Left: CT. Right: PSMA PET, same axial level, 18F-PSMA tracer. Acquired on Siemens Biograph mCT Flow 20.
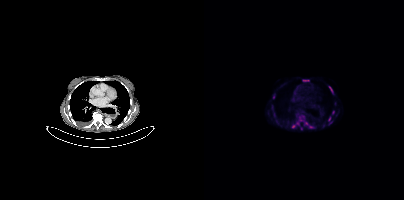
Coordinates are pixels of the whole 404×200 image, on the PET (right) panel. (showing 10 of 11 foci) PSMA-avid tumor lesion bounding boxes (x0, y0)-(x1, y1): (329, 86)-(333, 92) | (273, 94)-(275, 98) | (303, 80)-(308, 81). Small PSMA-avid foci (2 to 4 PET voxels across) near (center x, center y): (293, 126) | (329, 118) | (333, 112) | (306, 123) | (311, 126) | (314, 127) | (297, 123).